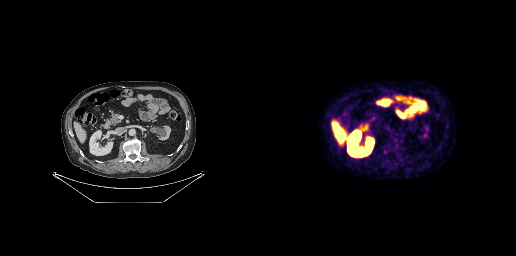
Left: CT. Right: PSMA PET, same axial level, [18F]PSMA-1007 tracer. Negative for PSMA-avid disease on this slice.